Technique: Paired axial CT (left) and PSMA PET (right), 18F-PSMA tracer. acquired on Siemens Biograph mCT Flow 20. slice 58 of 401. PET matrix 200×200, 4.1 mm in-plane voxel size.
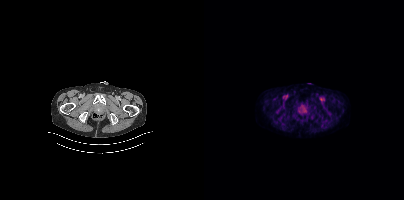
Findings: Coordinates are pixels of the whole 404×200 image, on the PET (right) panel. PSMA-avid tumor lesion bounding box (x0,y0,x1,y1): [298,105,307,115].